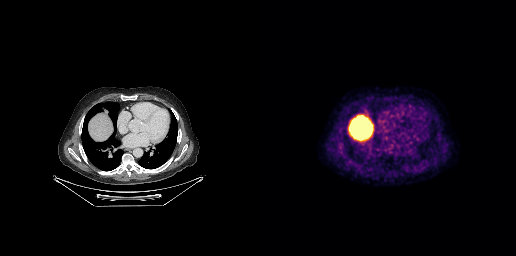
{"image_size":[516,256],"boxes_on":"pet_panel","coord_format":"x0,y0,x1,y1","psma_avid_lesions":false,"modality":"PSMA PET/CT","view":"axial","tracer":"18F-PSMA"}